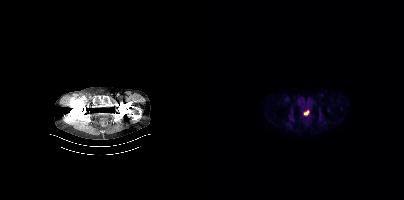
Coordinates are pixels of the whole 404×200 image, on the PET (right) panel. PSMA-avid tumor lesion bounding box (x0, y0)-(x1, y1): (304, 110)-(308, 115).
modality: PSMA PET/CT | tracer: [18F]PSMA-1007 | view: axial